- Left: CT. Right: PSMA PET, same axial level, [18F]PSMA-1007 tracer
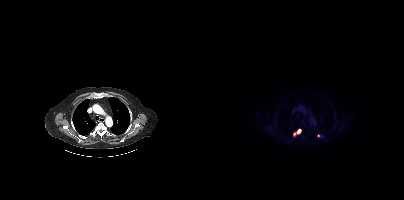
Findings: Coordinates are pixels of the whole 404×200 image, on the PET (right) panel. PSMA-avid tumor lesion bounding box (x0,y0,x1,y1): [297,129,301,133]. Small PSMA-avid foci (2 to 4 PET voxels across) near (center x, center y): (294, 134); (318, 135).